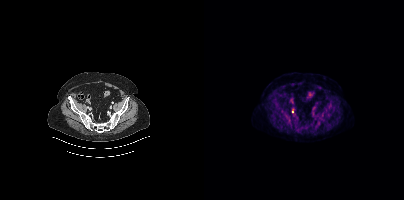
{"modality":"PSMA PET/CT","view":"axial","tracer":"18F","image_size":[404,200],"boxes_on":"pet_panel","coord_format":"x0,y0,x1,y1","lesion_bboxes":[],"small_foci_centers":[[292,111]]}